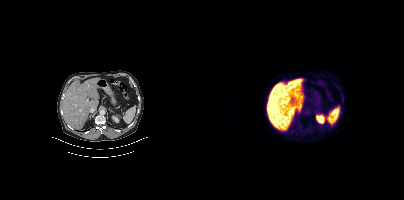
Two-panel axial: CT | PSMA PET, 18F tracer. Acquired on Siemens Biograph mCT Flow 20. Slice position z = -474 mm. PET matrix 200×200, 4.1 mm in-plane voxel size. This slice has no annotated PSMA-avid lesion.